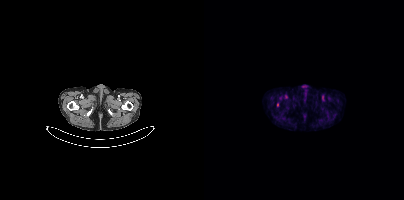
Paired axial CT (left) and PSMA PET (right), 18F-PSMA tracer. Acquired on Siemens Biograph mCT Flow 20. Coordinates are pixels of the whole 404×200 image, on the PET (right) panel. Small PSMA-avid focus (2 to 4 PET voxels across) near (center x, center y): (277, 104).